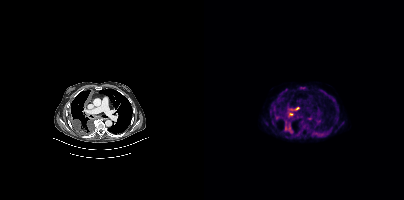
Technique: Two-panel axial: CT | PSMA PET, 18F-PSMA tracer.
Findings: Coordinates are pixels of the whole 404×200 image, on the PET (right) panel. (showing 5 of 8 foci) PSMA-avid tumor lesion bounding boxes (x0,y0,x1,y1): [284,124,293,133], [299,87,305,89], [289,113,293,116]. Small PSMA-avid foci (2 to 4 PET voxels across) near (center x, center y): (304, 126), (298, 108).